modality: PSMA PET/CT | tracer: [68Ga]Ga-PSMA-11 | view: axial | PET matrix: 200×200
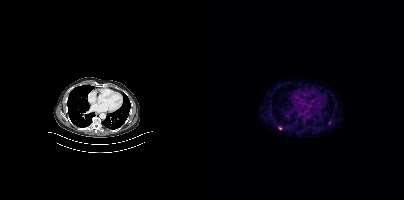
Coordinates are pixels of the whole 404×200 image, on the PET (right) panel. Small PSMA-avid focus (2 to 4 PET voxels across) near (center x, center y): (280, 128).